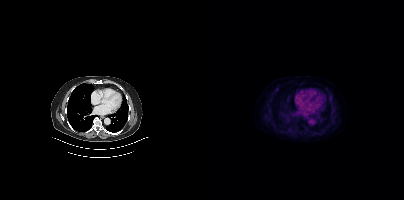
Left: CT. Right: PSMA PET, same axial level, 18F-PSMA tracer. Slice 236 of 381. PET matrix 200×200, 4.1 mm in-plane voxel size. No PSMA-avid tumor lesions on this slice.